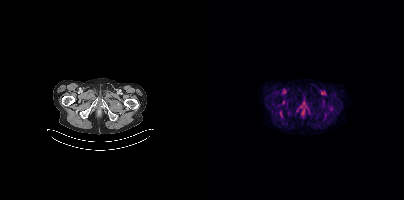
Left: CT. Right: PSMA PET, same axial level, [18F]PSMA-1007 tracer. This slice has no annotated PSMA-avid lesion.